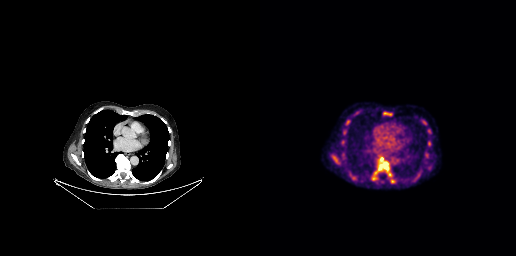
Paired axial CT (left) and PSMA PET (right), 18F-PSMA tracer. Slice position z = -336 mm. PET matrix 256×256, 2.7 mm in-plane voxel size.
Coordinates are pixels of the whole 516×256 image, on the PET (right) panel. PSMA-avid tumor lesion bounding boxes (partial; 1 more focus not listed):
| # | x0 | y0 | x1 | y1 |
|---|---|---|---|---|
| 1 | 378 | 157 | 388 | 170 |
| 2 | 388 | 174 | 396 | 183 |
| 3 | 332 | 155 | 339 | 163 |
| 4 | 384 | 112 | 391 | 115 |
| 5 | 355 | 111 | 359 | 114 |
| 6 | 428 | 129 | 430 | 133 |
Small PSMA-avid foci (2 to 4 PET voxels across) near (center x, center y): (344, 132); (342, 142); (348, 119).